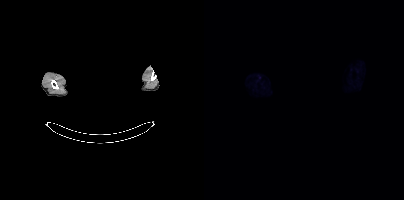
Face de-identified by blanking a block of the head.
Negative for PSMA-avid disease on this slice.